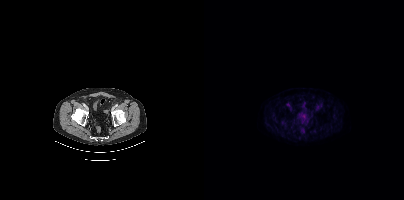
modality: PSMA PET/CT | tracer: [18F]PSMA-1007 | view: axial
Negative for PSMA-avid disease on this slice.